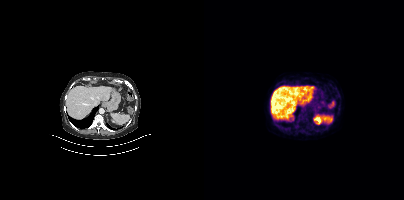
No tumor lesions annotated on this slice. Paired axial CT (left) and PSMA PET (right), 18F-PSMA tracer. Acquired on Siemens Biograph mCT Flow 20. Slice position z = -622 mm. PET matrix 200×200, 4.1 mm in-plane voxel size.